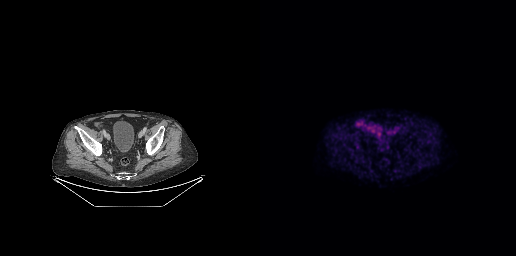
This slice has no annotated PSMA-avid lesion.